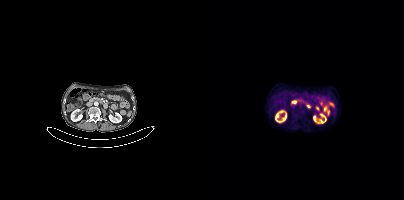
Two-panel axial: CT | PSMA PET, [18F]PSMA-1007 tracer. This slice has no annotated PSMA-avid lesion.